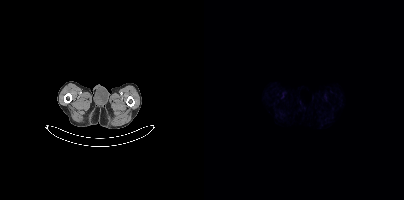
modality: PSMA PET/CT | tracer: 18F | view: axial
No tumor lesions annotated on this slice.